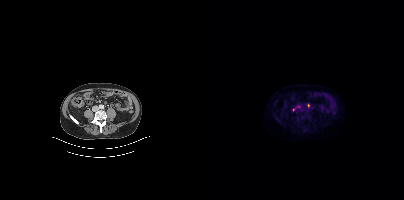
{"modality":"PSMA PET/CT","view":"axial","tracer":"[18F]PSMA-1007","image_size":[404,200],"boxes_on":"pet_panel","coord_format":"x0,y0,x1,y1","lesion_bboxes":[],"small_foci_centers":[[308,105]]}